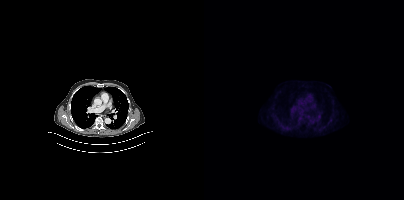
Paired axial CT (left) and PSMA PET (right), 18F-PSMA tracer. Slice position z = -1146 mm. PET matrix 200×200, 4.1 mm in-plane voxel size. Negative for PSMA-avid disease on this slice.